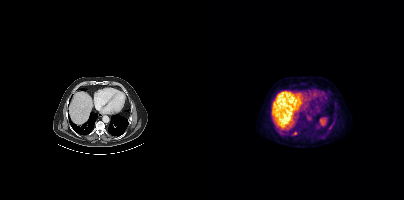
Coordinates are pixels of the whole 404×200 image, on the PET (right) panel. Small PSMA-avid focus (2 to 4 PET voxels across) near (center x, center y): (295, 133). Left: CT. Right: PSMA PET, same axial level, 18F tracer. Slice 273 of 415.